Left: CT. Right: PSMA PET, same axial level, 18F tracer. PET matrix 256×256, 2.7 mm in-plane voxel size.
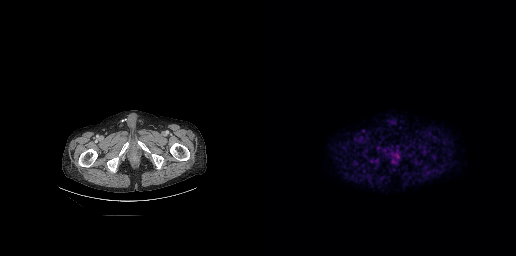
Coordinates are pixels of the whole 516×256 image, on the PET (right) panel. PSMA-avid tumor lesion bounding box (x1, y1, x2, y2): x1=388 y1=149 x2=400 y2=164.